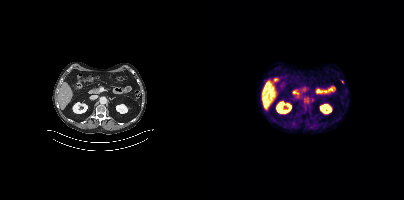
Two-panel axial: CT | PSMA PET, 18F-PSMA tracer. Slice position z = -524 mm. PET matrix 200×200, 4.1 mm in-plane voxel size. Coordinates are pixels of the whole 404×200 image, on the PET (right) panel. Small PSMA-avid focus (2 to 4 PET voxels across) near (center x, center y): (342, 81).